Left: CT. Right: PSMA PET, same axial level, 68Ga tracer.
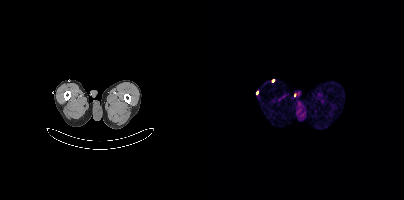
Negative for PSMA-avid disease on this slice.